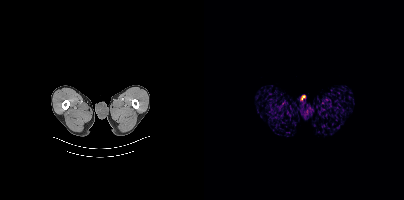
This slice has no annotated PSMA-avid lesion.